- Paired axial CT (left) and PSMA PET (right), 18F-PSMA tracer
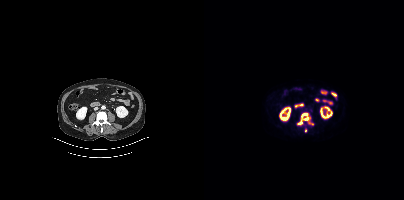
Findings: Coordinates are pixels of the whole 404×200 image, on the PET (right) panel. (showing 2 of 4 foci) PSMA-avid tumor lesion bounding box (x1, y1, x2, y2): x1=297 y1=113 x2=310 y2=124. Small PSMA-avid focus (2 to 4 PET voxels across) near (center x, center y): (305, 130).